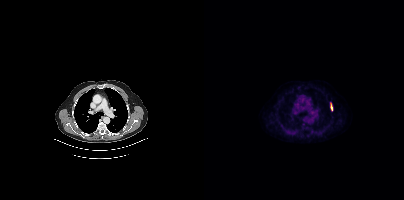
Paired axial CT (left) and PSMA PET (right), 18F tracer. Slice 302 of 401. Coordinates are pixels of the whole 404×200 image, on the PET (right) panel. PSMA-avid tumor lesion bounding box (x1, y1, x2, y2): x1=330 y1=103 x2=332 y2=110.